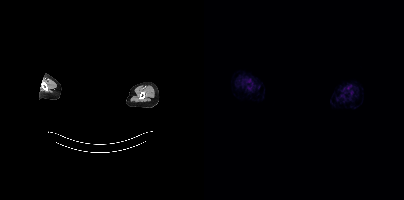
Privacy masking over the head, with the pixels inside a rectangle set to black.
No PSMA-avid tumor lesions on this slice.